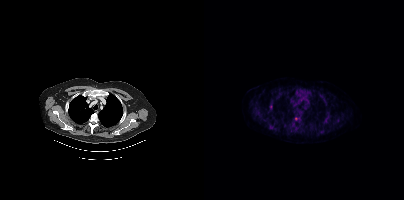
Findings: Coordinates are pixels of the whole 404×200 image, on the PET (right) panel. Small PSMA-avid foci (2 to 4 PET voxels across) near (center x, center y): (271, 106) | (295, 118).
- Left: CT. Right: PSMA PET, same axial level, 18F-PSMA tracer